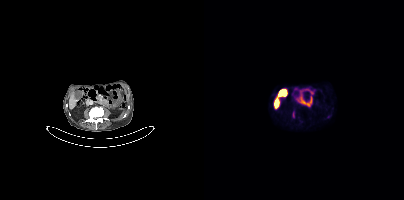
Technique: Two-panel axial: CT | PSMA PET, [18F]PSMA-1007 tracer. acquired on Siemens Biograph mCT Flow 20. PET matrix 200×200, 4.1 mm in-plane voxel size.
Findings: This slice has no annotated PSMA-avid lesion.